- Two-panel axial: CT | PSMA PET, 18F-PSMA tracer
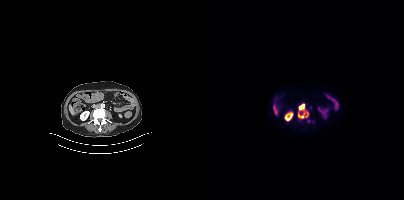
Findings: Coordinates are pixels of the whole 404×200 image, on the PET (right) panel. PSMA-avid tumor lesion bounding boxes (x0, y0)-(x1, y1): (299, 104)-(304, 109) | (298, 114)-(303, 117).